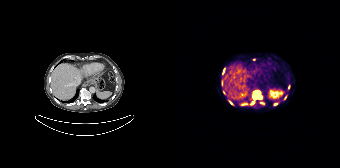
Coordinates are pixels of the whole 340×168 image, on the PET (right) panel. PSMA-avid tumor lesion bounding boxes (partial; 2 more foci not listed):
| # | x0 | y0 | x1 | y1 |
|---|---|---|---|---|
| 1 | 253 | 91 | 262 | 99 |
| 2 | 221 | 80 | 223 | 86 |
| 3 | 223 | 68 | 224 | 73 |
Small PSMA-avid foci (2 to 4 PET voxels across) near (center x, center y): (230, 102); (254, 59); (288, 86); (285, 97); (242, 104); (253, 102); (276, 103).
Left: CT. Right: PSMA PET, same axial level, 68Ga tracer. Slice 117 of 195.